Paired axial CT (left) and PSMA PET (right), 18F tracer. Acquired on Siemens Biograph mCT Flow 20. Slice 339 of 466. PET matrix 200×200, 4.1 mm in-plane voxel size.
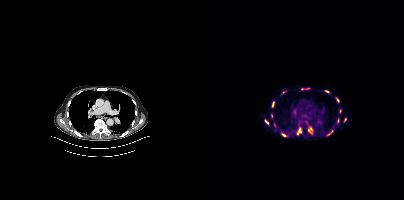
Coordinates are pixels of the whole 404×200 image, on the PET (right) panel. (showing 14 of 15 foci) PSMA-avid tumor lesion bounding boxes (x1, y1, x2, y2): x1=297 y1=127 x2=301 y2=134 | x1=308 y1=127 x2=312 y2=134 | x1=301 y1=87 x2=309 y2=90 | x1=272 y1=101 x2=274 y2=107 | x1=336 y1=97 x2=339 y2=102 | x1=265 y1=119 x2=268 y2=124 | x1=327 y1=130 x2=333 y2=135 | x1=325 y1=90 x2=329 y2=93 | x1=282 y1=133 x2=286 y2=136 | x1=339 y1=109 x2=341 y2=113. Small PSMA-avid foci (2 to 4 PET voxels across) near (center x, center y): (338, 119) | (271, 116) | (344, 120) | (274, 124).